modality: PSMA PET/CT | tracer: [18F]PSMA-1007 | view: axial | PET matrix: 200×200
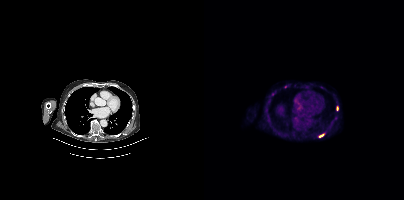
Coordinates are pixels of the whole 404×200 image, on the PET (right) panel. (showing 3 of 4 foci) PSMA-avid tumor lesion bounding boxes (x0,y0,x1,y1): [336,106,338,110] [319,134,324,137] [271,92,275,95].